Two-panel axial: CT | PSMA PET, [18F]PSMA-1007 tracer. Acquired on Siemens Biograph mCT Flow 20. Slice position z = 1728 mm. PET matrix 200×200, 4.1 mm in-plane voxel size.
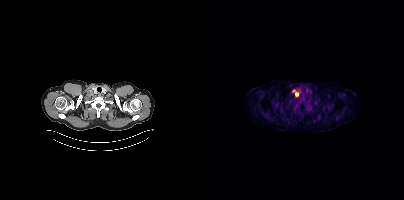
Coordinates are pixels of the whole 404×200 image, on the PET (right) panel. PSMA-avid tumor lesion bounding box (x0,y0,x1,y1): [293,90,298,96].